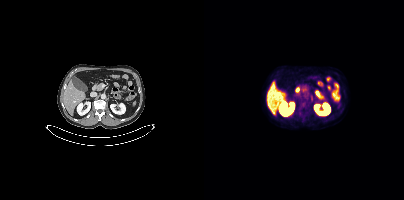
Paired axial CT (left) and PSMA PET (right), 18F-PSMA tracer. Acquired on Siemens Biograph mCT Flow 20. No PSMA-avid tumor lesions on this slice.